- Left: CT. Right: PSMA PET, same axial level, 18F tracer
- slice 177 of 263
- PET matrix 256×256, 2.7 mm in-plane voxel size
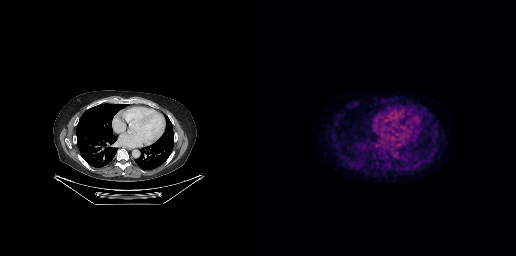
Findings: This slice has no annotated PSMA-avid lesion.